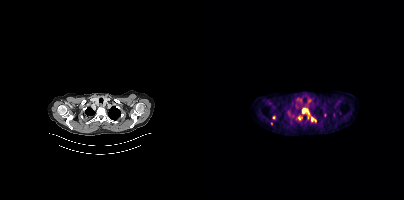
Findings: Coordinates are pixels of the whole 404×200 image, on the PET (right) panel. (showing 4 of 5 foci) PSMA-avid tumor lesion bounding boxes (x0, y0)-(x1, y1): (302, 108)-(316, 121); (298, 116)-(302, 119). Small PSMA-avid foci (2 to 4 PET voxels across) near (center x, center y): (271, 123); (273, 117).
Technique: Left: CT. Right: PSMA PET, same axial level, [18F]PSMA-1007 tracer. PET matrix 200×200, 4.1 mm in-plane voxel size.